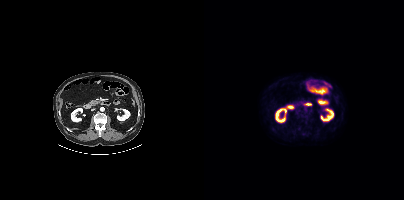
This slice has no annotated PSMA-avid lesion. Two-panel axial: CT | PSMA PET, 18F-PSMA tracer. Slice 192 of 435. PET matrix 200×200, 4.1 mm in-plane voxel size.